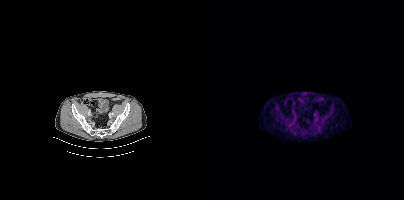
Negative for PSMA-avid disease on this slice.
modality: PSMA PET/CT | tracer: [18F]PSMA-1007 | view: axial